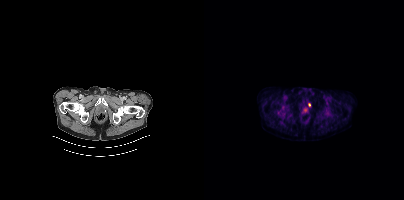
Left: CT. Right: PSMA PET, same axial level, 18F tracer. Coordinates are pixels of the whole 404×200 image, on the PET (right) panel. Small PSMA-avid focus (2 to 4 PET voxels across) near (center x, center y): (309, 104).